modality: PSMA PET/CT | tracer: 18F | view: axial | deidentification: head region blanked (face removed)
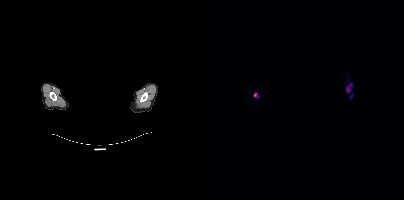
Coordinates are pixels of the whole 404×200 image, on the PET (right) panel. (showing 2 of 3 foci) PSMA-avid tumor lesion bounding boxes (x0,y0,x1,y1): [346,84,352,92], [254,93,258,97].